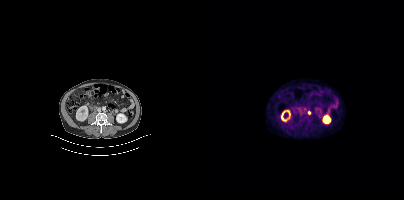
- Paired axial CT (left) and PSMA PET (right), [18F]PSMA-1007 tracer
- acquired on Siemens Biograph mCT Flow 20
- slice 150 of 387
- PET matrix 200×200, 4.1 mm in-plane voxel size
Findings: Coordinates are pixels of the whole 404×200 image, on the PET (right) panel. Small PSMA-avid focus (2 to 4 PET voxels across) near (center x, center y): (309, 112).